Technique: Paired axial CT (left) and PSMA PET (right), [18F]PSMA-1007 tracer. acquired on Siemens Biograph mCT Flow 20.
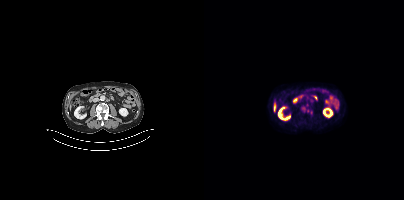
Findings: Coordinates are pixels of the whole 404×200 image, on the PET (right) panel. (showing 1 of 3 foci) Small PSMA-avid focus (2 to 4 PET voxels across) near (center x, center y): (303, 108).